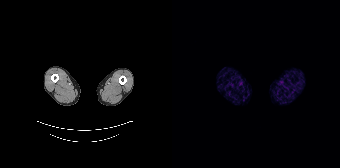
{"modality":"PSMA PET/CT","view":"axial","tracer":"68Ga-PSMA","image_size":[340,168],"boxes_on":"pet_panel","coord_format":"x0,y0,x1,y1","psma_avid_lesions":false}